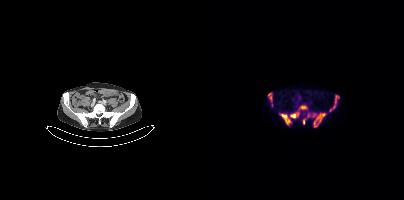
Coordinates are pixels of the whole 404×200 image, on the PET (right) panel. (showing 4 of 5 foci) PSMA-avid tumor lesion bounding boxes (x0,y0,x1,y1): [279,105,307,124], [303,113,326,127], [329,95,339,111], [268,92,272,101]. Two-panel axial: CT | PSMA PET, 18F-PSMA tracer. Acquired on Siemens Biograph mCT Flow 20.